modality: PSMA PET/CT | tracer: 18F-PSMA | view: axial | PET matrix: 200×200
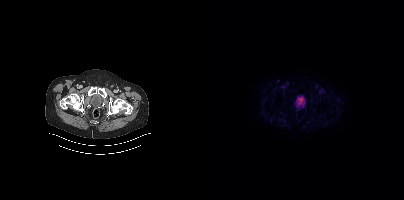
No PSMA-avid tumor lesions on this slice.